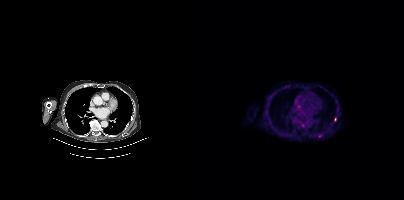
Coordinates are pixels of the whole 404×200 image, on the PET (right) panel. (showing 2 of 3 foci) Small PSMA-avid foci (2 to 4 PET voxels across) near (center x, center y): (335, 119); (302, 125).
modality: PSMA PET/CT | tracer: 18F | view: axial | PET matrix: 200×200